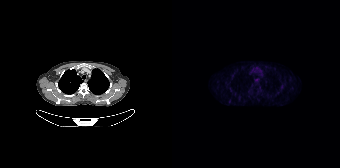
{"image_size":[340,168],"boxes_on":"pet_panel","coord_format":"x0,y0,x1,y1","psma_avid_lesions":false,"modality":"PSMA PET/CT","view":"axial","tracer":"[18F]PSMA-1007"}